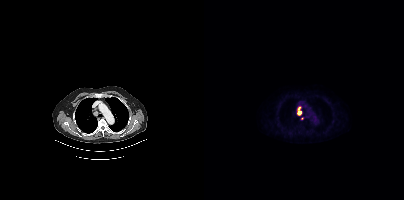
Two-panel axial: CT | PSMA PET, [18F]PSMA-1007 tracer. PET matrix 200×200, 4.1 mm in-plane voxel size. Coordinates are pixels of the whole 404×200 image, on the PET (right) panel. Small PSMA-avid foci (2 to 4 PET voxels across) near (center x, center y): (299, 112) | (302, 118).